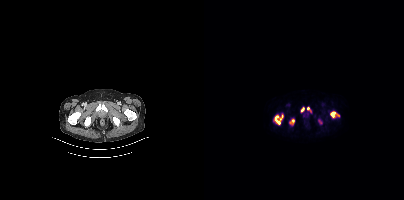
{"modality":"PSMA PET/CT","view":"axial","tracer":"[18F]PSMA-1007","image_size":[404,200],"boxes_on":"pet_panel","coord_format":"x0,y0,x1,y1","lesion_bboxes":[[275,115,283,124],[330,111,339,117],[289,119,294,124],[301,107,304,111]],"small_foci_centers":[[308,108],[320,121]]}